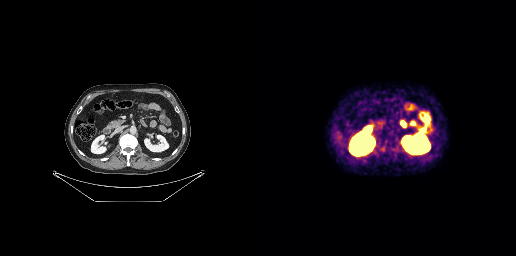
{"image_size":[516,256],"boxes_on":"pet_panel","coord_format":"x0,y0,x1,y1","psma_avid_lesions":false,"modality":"PSMA PET/CT","view":"axial","tracer":"68Ga-PSMA"}